Paired axial CT (left) and PSMA PET (right), 68Ga tracer. Slice 2 of 195.
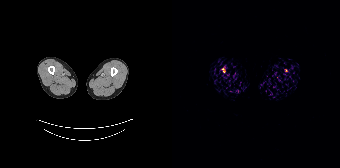
Only PSMA-avid lesion pieces thinner than 2 PET voxels on this slice (not listed).